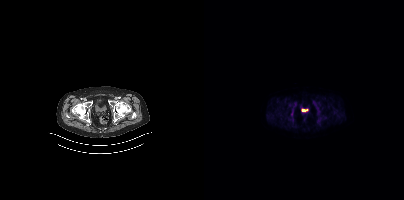
Left: CT. Right: PSMA PET, same axial level, 18F-PSMA tracer. Slice position z = -1549 mm. Coordinates are pixels of the whole 404×200 image, on the PET (right) panel. Small PSMA-avid focus (2 to 4 PET voxels across) near (center x, center y): (303, 109).